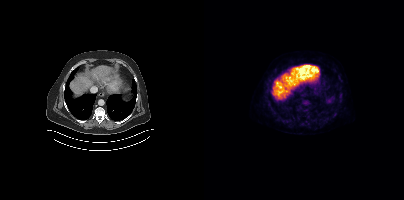
Findings: Coordinates are pixels of the whole 404×200 image, on the PET (right) panel. PSMA-avid tumor lesion bounding box (x0,y0,x1,y1): [339,94,342,100].
Technique: Left: CT. Right: PSMA PET, same axial level, 18F-PSMA tracer. acquired on Siemens Biograph mCT Flow 20.